Two-panel axial: CT | PSMA PET, [18F]PSMA-1007 tracer. Acquired on GE Discovery 690.
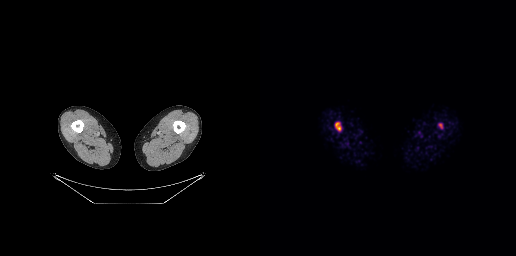
Coordinates are pixels of the whole 516×256 image, on the PET (right) panel. PSMA-avid tumor lesion bounding boxes (x0,y0,x1,y1): [335,122,341,131]; [439,123,442,128].